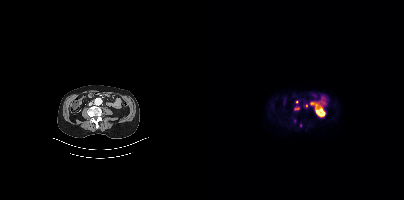
Paired axial CT (left) and PSMA PET (right), 68Ga-PSMA tracer. Slice 148 of 409. Coordinates are pixels of the whole 404×200 image, on the PET (right) panel. Small PSMA-avid foci (2 to 4 PET voxels across) near (center x, center y): (296, 108) (296, 101) (306, 105) (300, 125).